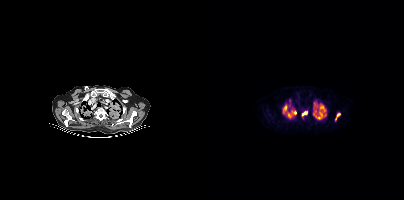
Two-panel axial: CT | PSMA PET, 18F-PSMA tracer. Slice 777 of 963.
Coordinates are pixels of the whole 404×200 image, on the PET (right) panel. PSMA-avid tumor lesion bounding boxes:
| # | x0 | y0 | x1 | y1 |
|---|---|---|---|---|
| 1 | 313 | 103 | 326 | 119 |
| 2 | 283 | 104 | 287 | 111 |
| 3 | 302 | 111 | 307 | 116 |
| 4 | 292 | 111 | 296 | 114 |
| 5 | 288 | 113 | 291 | 117 |
Small PSMA-avid foci (2 to 4 PET voxels across) near (center x, center y): (338, 114); (314, 102); (335, 118).